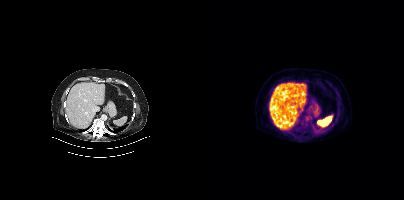
Paired axial CT (left) and PSMA PET (right), 18F-PSMA tracer. Acquired on Siemens Biograph mCT Flow 20. PET matrix 200×200, 4.1 mm in-plane voxel size. This slice has no annotated PSMA-avid lesion.